Technique: Left: CT. Right: PSMA PET, same axial level, 18F-PSMA tracer. acquired on Siemens Biograph mCT Flow 20.
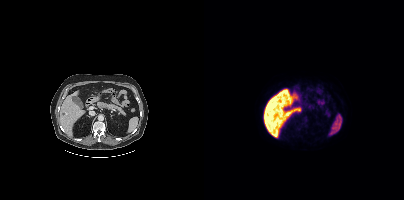
Findings: Negative for PSMA-avid disease on this slice.